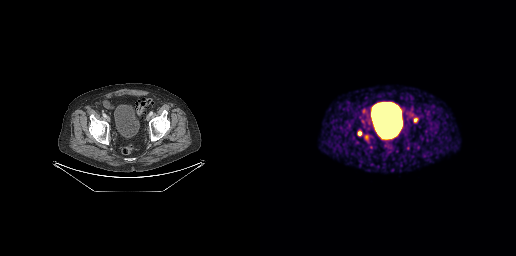
Coordinates are pixels of the whole 516×256 image, on the PET (right) panel. Small PSMA-avid foci (2 to 4 PET voxels across) near (center x, center y): (359, 133); (415, 119); (363, 110).